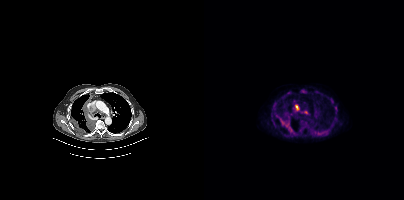
Coordinates are pixels of the whole 404×200 image, on the PET (right) panel. PSMA-avid tumor lesion bounding boxes (partial; 1 more focus not listed):
| # | x0 | y0 | x1 | y1 |
|---|---|---|---|---|
| 1 | 281 | 118 | 292 | 131 |
| 2 | 295 | 105 | 298 | 110 |
Small PSMA-avid foci (2 to 4 PET voxels across) near (center x, center y): (304, 126); (301, 92).
Two-panel axial: CT | PSMA PET, [18F]PSMA-1007 tracer. Slice 324 of 452. PET matrix 200×200, 4.1 mm in-plane voxel size.